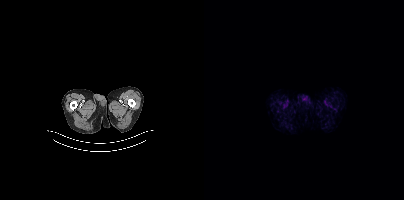
modality: PSMA PET/CT | tracer: [18F]PSMA-1007 | view: axial
No tumor lesions annotated on this slice.